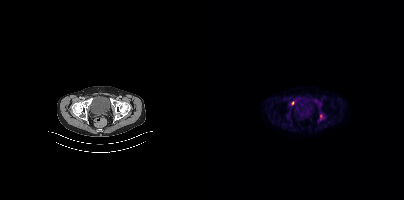
- Paired axial CT (left) and PSMA PET (right), 18F-PSMA tracer
- PET matrix 200×200, 4.1 mm in-plane voxel size
Findings: Coordinates are pixels of the whole 404×200 image, on the PET (right) panel. PSMA-avid tumor lesion bounding box (x1, y1, x2, y2): x1=320 y1=114 x2=322 y2=118. Small PSMA-avid foci (2 to 4 PET voxels across) near (center x, center y): (292, 102) / (315, 100).